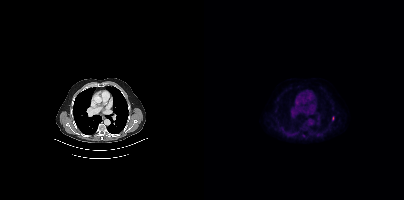
Technique: Two-panel axial: CT | PSMA PET, [18F]PSMA-1007 tracer.
Findings: Only PSMA-avid lesion pieces thinner than 2 PET voxels on this slice (not listed).